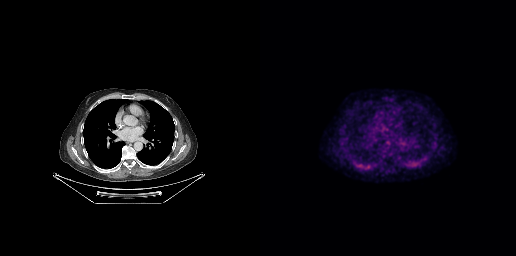
No tumor lesions annotated on this slice.
modality: PSMA PET/CT | tracer: [18F]PSMA-1007 | view: axial | PET matrix: 256×256